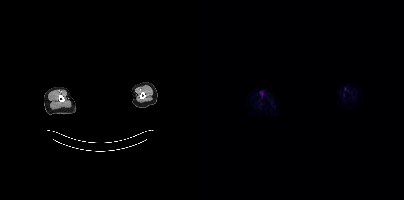
Two-panel axial: CT | PSMA PET, 18F tracer. Acquired on Siemens Biograph mCT Flow 20. PET matrix 200×200, 4.1 mm in-plane voxel size. Face de-identified by blanking a block of the head. No PSMA-avid tumor lesions on this slice.